modality: PSMA PET/CT | tracer: [18F]PSMA-1007 | view: axial
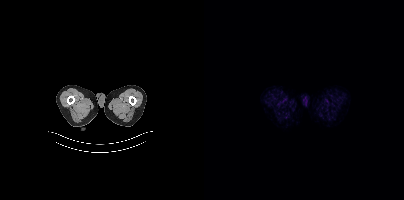
This slice has no annotated PSMA-avid lesion.